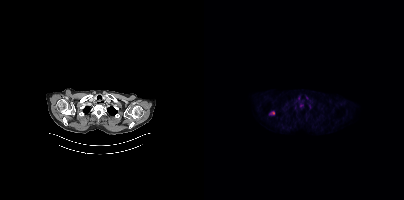
Technique: Paired axial CT (left) and PSMA PET (right), 18F tracer. acquired on Siemens Biograph mCT Flow 20. PET matrix 200×200, 4.1 mm in-plane voxel size.
Findings: Coordinates are pixels of the whole 404×200 image, on the PET (right) panel. PSMA-avid tumor lesion bounding box (x0, y0)-(x1, y1): (270, 111)-(274, 114).